Left: CT. Right: PSMA PET, same axial level, [18F]PSMA-1007 tracer. Acquired on Siemens Biograph mCT Flow 20. PET matrix 200×200, 4.1 mm in-plane voxel size.
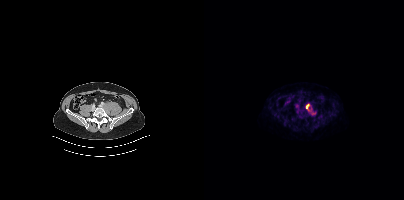
Coordinates are pixels of the whole 404×200 image, on the PET (right) panel. PSMA-avid tumor lesion bounding boxes (partial; 1 more focus not listed):
| # | x0 | y0 | x1 | y1 |
|---|---|---|---|---|
| 1 | 305 | 104 | 309 | 110 |